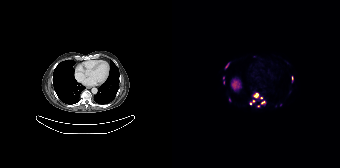
Technique: Left: CT. Right: PSMA PET, same axial level, [18F]PSMA-1007 tracer. acquired on Siemens Biograph 64-4R TruePoint.
Findings: Coordinates are pixels of the whole 340×168 image, on the PET (right) panel. (showing 9 of 10 foci) PSMA-avid tumor lesion bounding boxes (x0,y0,x1,y1): [252,92,262,99], [257,100,265,107], [249,99,255,105], [225,63,229,68], [292,76,293,82]. Small PSMA-avid foci (2 to 4 PET voxels across) near (center x, center y): (223, 82), (223, 77), (229, 99), (280, 104).